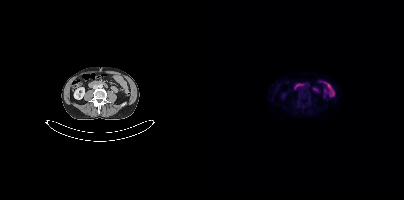
Negative for PSMA-avid disease on this slice.
modality: PSMA PET/CT | tracer: 18F | view: axial